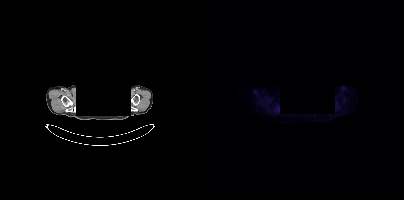
An anonymization step blacked out a rectangle over the head in this scan.
No PSMA-avid tumor lesions on this slice.